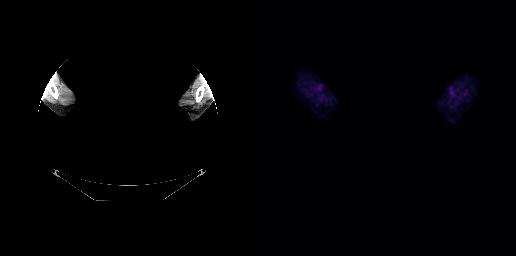
{"modality":"PSMA PET/CT","view":"axial","tracer":"[18F]PSMA-1007","image_size":[516,256],"boxes_on":"pet_panel","coord_format":"x0,y0,x1,y1","psma_avid_lesions":false,"deidentification":"face masked with black rectangle"}